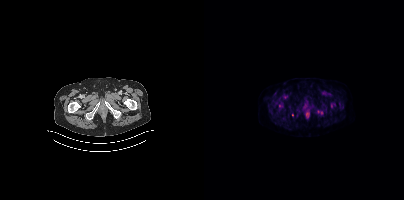
Two-panel axial: CT | PSMA PET, 18F tracer. PET matrix 200×200, 4.1 mm in-plane voxel size. Coordinates are pixels of the whole 404×200 image, on the PET (right) panel. (showing 1 of 4 foci) Small PSMA-avid focus (2 to 4 PET voxels across) near (center x, center y): (331, 105).